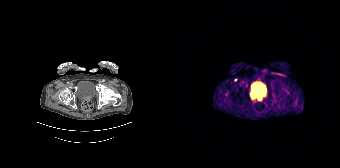
Coordinates are pixels of the whole 340×168 image, on the PET (right) panel. Small PSMA-avid foci (2 to 4 PET voxels across) near (center x, center y): (259, 98) / (235, 79).